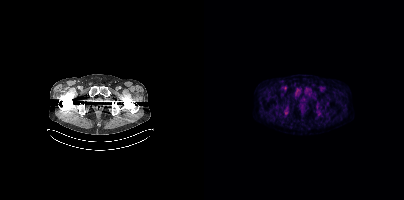
{"image_size":[404,200],"boxes_on":"pet_panel","coord_format":"x0,y0,x1,y1","psma_avid_lesions":false,"modality":"PSMA PET/CT","view":"axial","tracer":"18F"}